modality: PSMA PET/CT | tracer: [18F]PSMA-1007 | view: axial
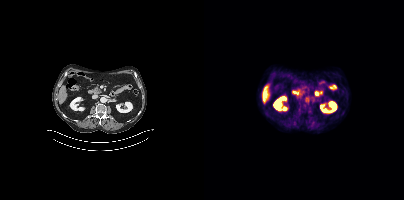
No PSMA-avid tumor lesions on this slice.